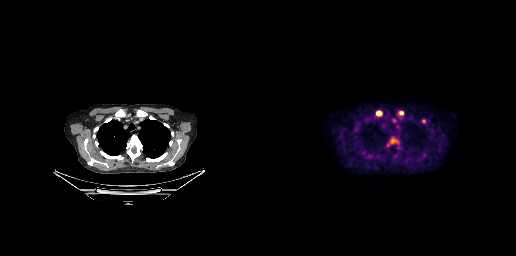
Coordinates are pixels of the whole 516×256 image, on the PET (right) panel. (showing 4 of 5 foci) PSMA-avid tumor lesion bounding boxes (x1, y1, x2, y2): x1=389 y1=136 x2=397 y2=143; x1=376 y1=110 x2=382 y2=116; x1=399 y1=111 x2=403 y2=115. Small PSMA-avid focus (2 to 4 PET voxels across) near (center x, center y): (423, 121).
modality: PSMA PET/CT | tracer: 18F-PSMA | view: axial | PET matrix: 256×256